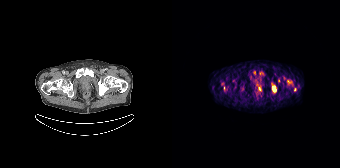
{"image_size":[340,168],"boxes_on":"pet_panel","coord_format":"x0,y0,x1,y1","partial":true,"lesion_bboxes":[[272,85,276,92],[287,80,292,84],[259,72,263,74]],"small_foci_centers":[[259,88],[278,80],[294,89]],"modality":"PSMA PET/CT","view":"axial","tracer":"[68Ga]Ga-PSMA-11"}